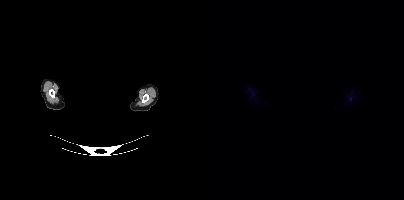
No tumor lesions annotated on this slice. Paired axial CT (left) and PSMA PET (right), 18F tracer. Slice 398 of 423. A rectangular block over the head has been blanked out for de-identification.